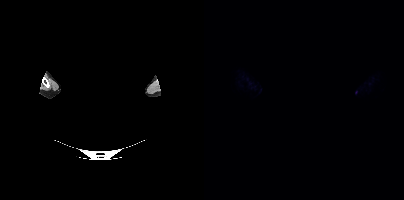
{"modality":"PSMA PET/CT","view":"axial","tracer":"18F-PSMA","image_size":[404,200],"boxes_on":"pet_panel","coord_format":"x0,y0,x1,y1","redaction":"head region blanked (face removed)","psma_avid_lesions":false}